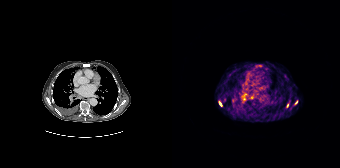
Coordinates are pixels of the whole 340×168 image, on the PET (right) panel. PSMA-avid tumor lesion bounding boxes:
| # | x0 | y0 | x1 | y1 |
|---|---|---|---|---|
| 1 | 219 | 102 | 221 | 106 |
| 2 | 295 | 100 | 297 | 104 |
Small PSMA-avid foci (2 to 4 PET voxels across) near (center x, center y): (251, 97); (287, 105).
Two-panel axial: CT | PSMA PET, 68Ga-PSMA tracer. Slice position z = -120 mm. PET matrix 168×168, 4.1 mm in-plane voxel size.